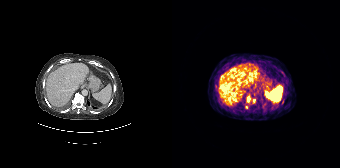
{"image_size":[340,168],"boxes_on":"pet_panel","coord_format":"x0,y0,x1,y1","lesion_bboxes":[[247,97,249,101]],"small_foci_centers":[[253,100],[282,102],[246,106]],"modality":"PSMA PET/CT","view":"axial","tracer":"[68Ga]Ga-PSMA-11"}